Two-panel axial: CT | PSMA PET, 18F-PSMA tracer. Acquired on Siemens Biograph mCT Flow 20.
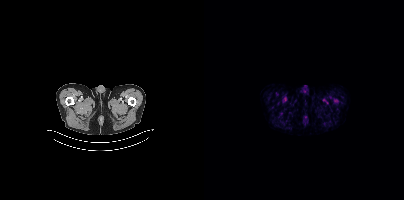
Coordinates are pixels of the whole 404×200 image, on the PET (right) panel. Small PSMA-avid focus (2 to 4 PET voxels across) near (center x, center y): (335, 101).